modality: PSMA PET/CT | tracer: 18F-PSMA | view: axial | PET matrix: 200×200
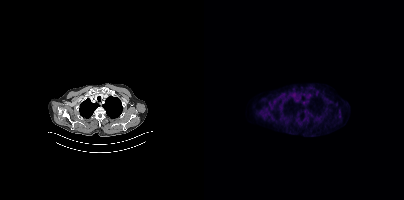
This slice has no annotated PSMA-avid lesion.